Two-panel axial: CT | PSMA PET, 68Ga-PSMA tracer. PET matrix 200×200, 4.1 mm in-plane voxel size.
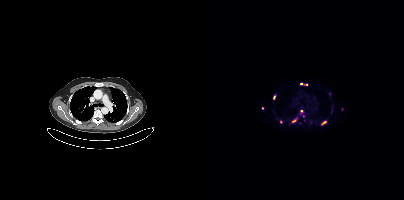
Coordinates are pixels of the whole 404×200 image, on the PET (right) panel. PSMA-avid tumor lesion bounding boxes (partial; 2 more foci not listed):
| # | x0 | y0 | x1 | y1 |
|---|---|---|---|---|
| 1 | 300 | 83 | 307 | 85 |
Small PSMA-avid foci (2 to 4 PET voxels across) near (center x, center y): (324, 122); (280, 121); (273, 97); (262, 108); (301, 110); (329, 93); (299, 113); (294, 120).